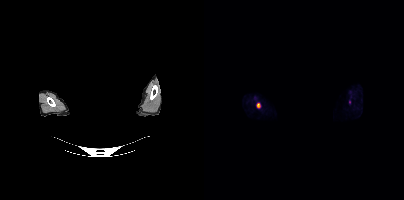
Findings: Coordinates are pixels of the whole 404×200 image, on the PET (right) panel. PSMA-avid tumor lesion bounding box (x0,y0,x1,y1): [256,102,261,108].
Technique: Paired axial CT (left) and PSMA PET (right), 18F tracer. slice 429 of 466.
Note: Privacy masking over the head, with the pixels inside a rectangle set to black.